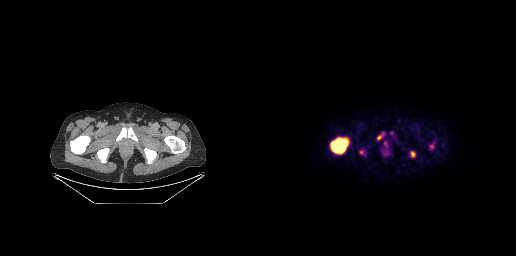
modality: PSMA PET/CT | tracer: [18F]PSMA-1007 | view: axial | PET matrix: 256×256
Coordinates are pixels of the whole 516×256 image, on the PET (right) panel. (showing 5 of 6 foci) PSMA-avid tumor lesion bounding boxes (x0,y0,x1,y1): [330,137,349,154] [410,151,415,157] [377,135,382,139]. Small PSMA-avid foci (2 to 4 PET voxels across) near (center x, center y): (431, 146) (361, 152).